Paired axial CT (left) and PSMA PET (right), 18F tracer. Slice position z = -652 mm.
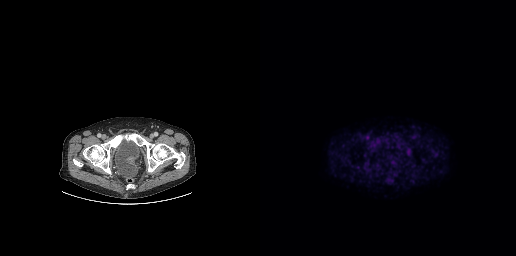
Coordinates are pixels of the whole 516×256 image, on the PET (right) panel. PSMA-avid tumor lesion bounding box (x1, y1, x2, y2): x1=406 y1=146 x2=411 y2=153.